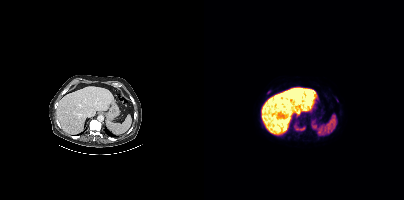
Technique: Left: CT. Right: PSMA PET, same axial level, [18F]PSMA-1007 tracer. acquired on Siemens Biograph mCT Flow 20. slice 331 of 508. PET matrix 200×200, 4.1 mm in-plane voxel size.
Findings: Coordinates are pixels of the whole 404×200 image, on the PET (right) panel. (showing 2 of 3 foci) PSMA-avid tumor lesion bounding box (x0, y0)-(x1, y1): (294, 122)-(305, 130). Small PSMA-avid focus (2 to 4 PET voxels across) near (center x, center y): (268, 91).